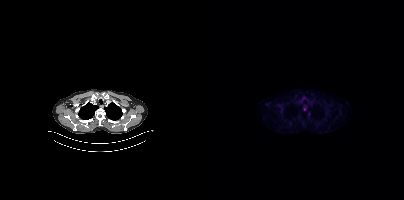
modality: PSMA PET/CT | tracer: 18F-PSMA | view: axial
Only PSMA-avid lesion pieces thinner than 2 PET voxels on this slice (not listed).